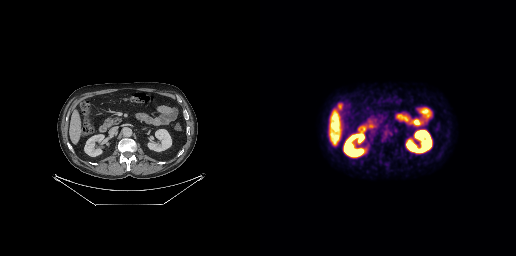
No PSMA-avid tumor lesions on this slice. Paired axial CT (left) and PSMA PET (right), 18F tracer. PET matrix 256×256, 2.7 mm in-plane voxel size.